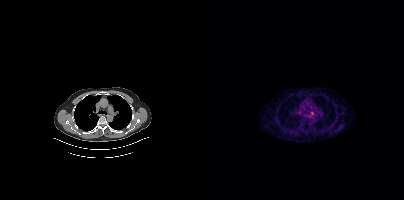
- Paired axial CT (left) and PSMA PET (right), 68Ga-PSMA tracer
- acquired on Siemens Biograph mCT Flow 20
Findings: Coordinates are pixels of the whole 404×200 image, on the PET (right) panel. Small PSMA-avid focus (2 to 4 PET voxels across) near (center x, center y): (312, 113).